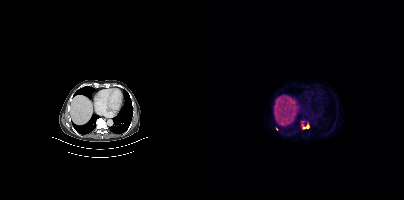
Coordinates are pixels of the whole 404×200 image, on the PET (right) panel. PSMA-avid tumor lesion bounding box (x1, y1, x2, y2): x1=302 y1=123 x2=309 y2=129. Small PSMA-avid focus (2 to 4 PET voxels across) near (center x, center y): (276, 128).